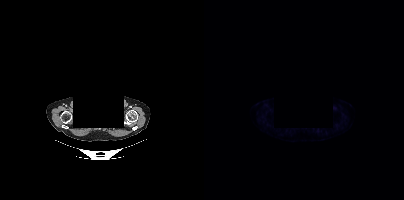
Technique: Paired axial CT (left) and PSMA PET (right), 18F-PSMA tracer.
Note: The face region was removed for patient privacy by blanking a rectangle over the head.
Findings: Negative for PSMA-avid disease on this slice.